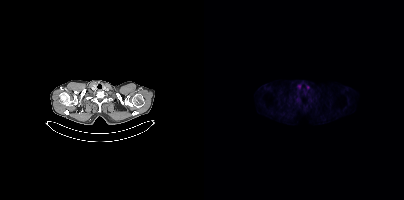
Technique: Paired axial CT (left) and PSMA PET (right), 18F tracer. acquired on Siemens Biograph mCT Flow 20. slice 348 of 409.
Findings: No PSMA-avid tumor lesions on this slice.